modality: PSMA PET/CT | tracer: 18F | view: axial
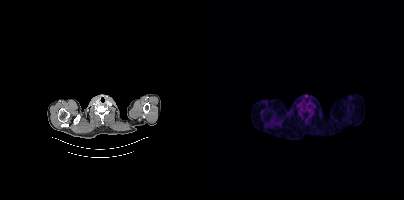
No tumor lesions annotated on this slice.